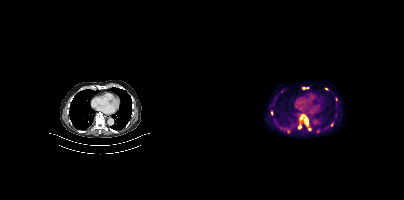
Paired axial CT (left) and PSMA PET (right), 18F tracer. Acquired on Siemens Biograph mCT Flow 20. Slice 256 of 407.
Coordinates are pixels of the whole 404×200 image, on the PET (right) panel. PSMA-avid tumor lesion bounding boxes:
| # | x0 | y0 | x1 | y1 |
|---|---|---|---|---|
| 1 | 298 | 114 | 308 | 129 |
Small PSMA-avid foci (2 to 4 PET voxels across) near (center x, center y): (309, 129); (332, 124); (336, 99); (271, 112); (304, 87); (326, 88); (307, 87).